Left: CT. Right: PSMA PET, same axial level, [68Ga]Ga-PSMA-11 tracer. Acquired on Siemens Biograph 64-4R TruePoint.
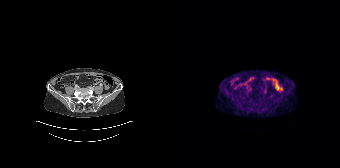
No PSMA-avid tumor lesions on this slice.